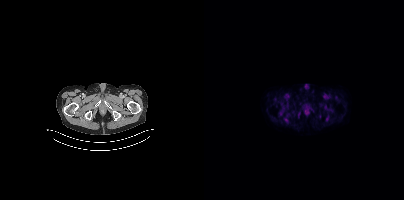
Findings: This slice has no annotated PSMA-avid lesion.
Technique: Paired axial CT (left) and PSMA PET (right), 18F-PSMA tracer. slice position z = -977 mm.